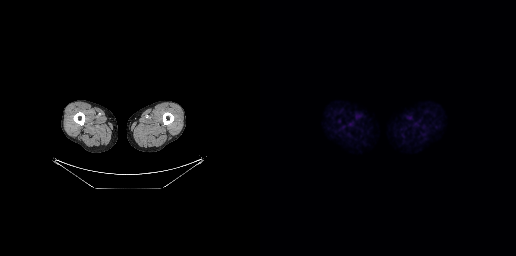
Findings: This slice has no annotated PSMA-avid lesion.
- Left: CT. Right: PSMA PET, same axial level, 18F-PSMA tracer
- slice 18 of 263